- Left: CT. Right: PSMA PET, same axial level, 68Ga tracer
- slice position z = -239 mm
- PET matrix 256×256, 2.7 mm in-plane voxel size
- a rectangular block over the head has been blanked out for de-identification
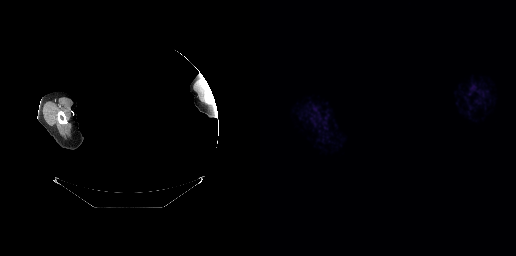
Findings: No tumor lesions annotated on this slice.